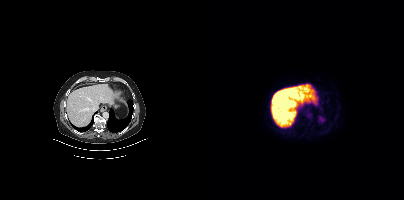
Findings: No tumor lesions annotated on this slice.
Technique: Left: CT. Right: PSMA PET, same axial level, 18F tracer. PET matrix 200×200, 4.1 mm in-plane voxel size.